Left: CT. Right: PSMA PET, same axial level, 18F tracer. Slice position z = -1468 mm. PET matrix 200×200, 4.1 mm in-plane voxel size.
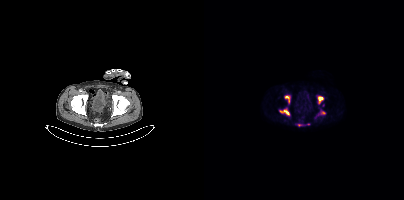
Coordinates are pixels of the whole 404×200 image, on the PET (right) panel. PSMA-avid tumor lesion bounding boxes (partial; 1 more focus not listed):
| # | x0 | y0 | x1 | y1 |
|---|---|---|---|---|
| 1 | 279 | 108 | 289 | 115 |
| 2 | 284 | 95 | 290 | 103 |
| 3 | 318 | 96 | 323 | 103 |
| 4 | 320 | 111 | 325 | 114 |
Small PSMA-avid focus (2 to 4 PET voxels across) near (center x, center y): (299, 125).